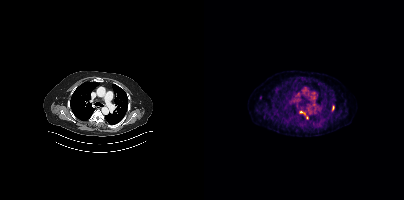
- Two-panel axial: CT | PSMA PET, 18F tracer
- acquired on Siemens Biograph mCT Flow 20
- PET matrix 200×200, 4.1 mm in-plane voxel size
Findings: Coordinates are pixels of the whole 404×200 image, on the PET (right) panel. PSMA-avid tumor lesion bounding boxes (x0, y0)-(x1, y1): (300, 111)-(305, 114) / (332, 105)-(334, 110). Small PSMA-avid foci (2 to 4 PET voxels across) near (center x, center y): (260, 97) / (307, 117).